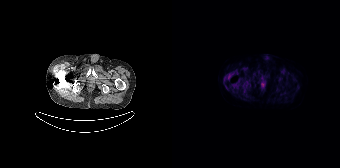
{"modality":"PSMA PET/CT","view":"axial","tracer":"[18F]PSMA-1007","image_size":[340,168],"boxes_on":"pet_panel","coord_format":"x0,y0,x1,y1","psma_avid_lesions":false}